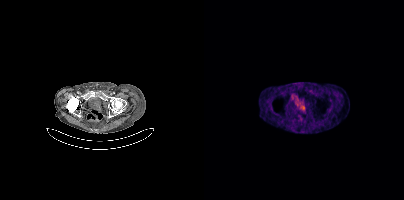
- Left: CT. Right: PSMA PET, same axial level, [68Ga]Ga-PSMA-11 tracer
- acquired on Siemens Biograph mCT Flow 20
- slice 69 of 413
- PET matrix 200×200, 4.1 mm in-plane voxel size
Findings: Coordinates are pixels of the whole 404×200 image, on the PET (right) panel. PSMA-avid tumor lesion bounding box (x1, y1, x2, y2): x1=300 y1=105 x2=304 y2=110. Small PSMA-avid focus (2 to 4 PET voxels across) near (center x, center y): (296, 97).